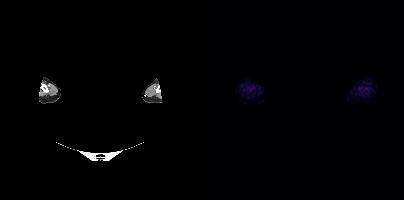
{"modality":"PSMA PET/CT","view":"axial","tracer":"[18F]PSMA-1007","image_size":[404,200],"boxes_on":"pet_panel","coord_format":"x0,y0,x1,y1","psma_avid_lesions":false,"deidentification":"head region blacked out before release"}